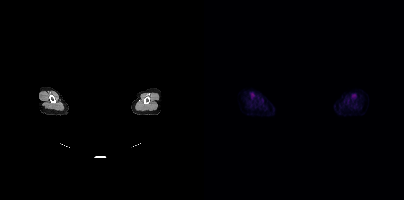
- Two-panel axial: CT | PSMA PET, [18F]PSMA-1007 tracer
- acquired on Siemens Biograph mCT Flow 20
- PET matrix 200×200, 4.1 mm in-plane voxel size
- a rectangle over the head was blacked out to remove identifiable facial features
Findings: This slice has no annotated PSMA-avid lesion.